de-identification: head region blacked out before release | modality: PSMA PET/CT | tracer: 18F | view: axial | PET matrix: 200×200
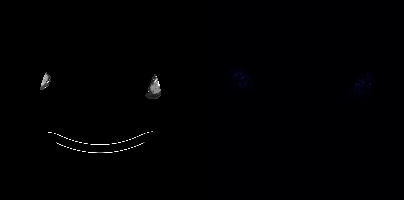
Negative for PSMA-avid disease on this slice.